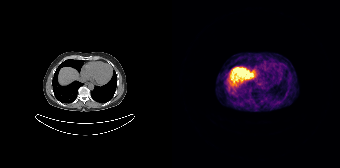
No PSMA-avid tumor lesions on this slice.